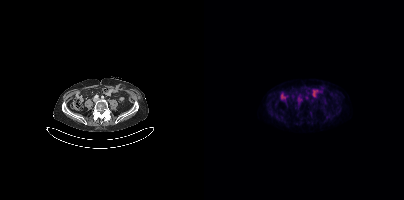
Findings: Negative for PSMA-avid disease on this slice.
Technique: Left: CT. Right: PSMA PET, same axial level, 18F tracer. acquired on Siemens Biograph mCT Flow 20. slice position z = -1550 mm. PET matrix 200×200, 4.1 mm in-plane voxel size.